modality: PSMA PET/CT | tracer: 18F | view: axial
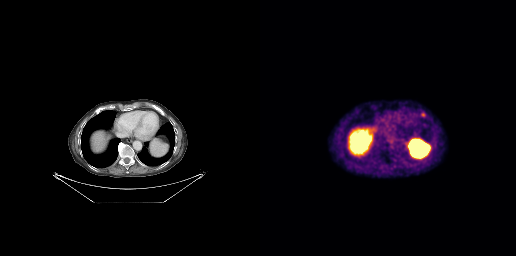
Coordinates are pixels of the whole 516×256 image, on the PET (right) panel. PSMA-avid tumor lesion bounding box (x1, y1, x2, y2): x1=421 y1=113 x2=425 y2=116.